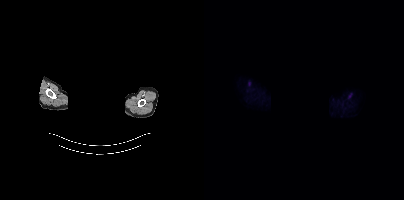
{"modality":"PSMA PET/CT","view":"axial","tracer":"[18F]PSMA-1007","image_size":[404,200],"boxes_on":"pet_panel","coord_format":"x0,y0,x1,y1","deidentification":"head region blacked out before release","psma_avid_lesions":false}